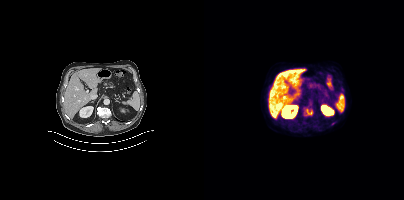
Coordinates are pixels of the whole 404×200 image, on the PET (right) panel. PSMA-avid tumor lesion bounding boxes (x0,y0,x1,y1): [306,109,312,115]; [331,122,335,125].